deidentification: facial region redacted | modality: PSMA PET/CT | tracer: 18F-PSMA | view: axial | PET matrix: 200×200
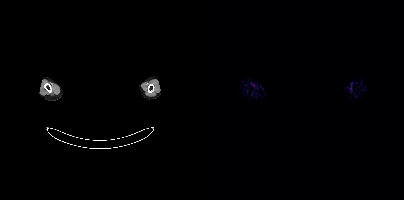
Negative for PSMA-avid disease on this slice.